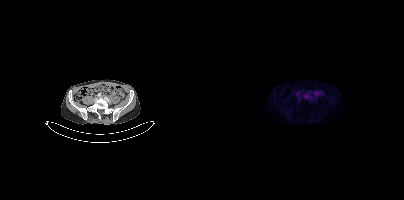
Findings: No tumor lesions annotated on this slice.
- Left: CT. Right: PSMA PET, same axial level, [18F]PSMA-1007 tracer
- slice 128 of 448